- Two-panel axial: CT | PSMA PET, 18F tracer
- slice position z = -1410 mm
- PET matrix 200×200, 4.1 mm in-plane voxel size
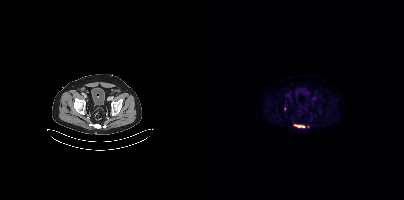
Findings: Coordinates are pixels of the whole 404×200 image, on the PET (right) panel. (showing 2 of 3 foci) PSMA-avid tumor lesion bounding box (x0,y0,x1,y1): [294,124,304,127]. Small PSMA-avid focus (2 to 4 PET voxels across) near (center x, center y): (284, 108).